modality: PSMA PET/CT | tracer: 68Ga-PSMA | view: axial | PET matrix: 168×168
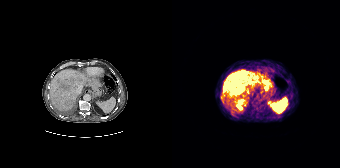
Coordinates are pixels of the whole 340×168 image, on the PET (right) panel. PSMA-avid tumor lesion bounding box (x1, y1, x2, y2): x1=223 y1=71 x2=251 y2=95. Small PSMA-avid foci (2 to 4 PET voxels across) near (center x, center y): (257, 76) | (261, 77).